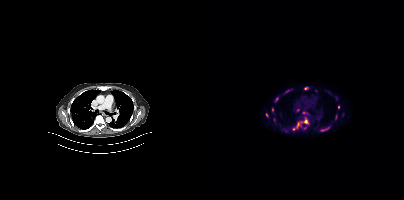
Paired axial CT (left) and PSMA PET (right), 18F tracer. PET matrix 200×200, 4.1 mm in-plane voxel size.
Coordinates are pixels of the whole 404×200 image, on the PET (right) panel. PSMA-avid tumor lesion bounding boxes (partial; 3 more foci not listed):
| # | x0 | y0 | x1 | y1 |
|---|---|---|---|---|
| 1 | 320 | 127 | 329 | 131 |
| 2 | 296 | 122 | 300 | 128 |
| 3 | 304 | 119 | 308 | 123 |
| 4 | 275 | 97 | 278 | 101 |
| 5 | 285 | 90 | 289 | 92 |
Small PSMA-avid foci (2 to 4 PET voxels across) near (center x, center y): (316, 91); (298, 110); (336, 116); (338, 106); (272, 109); (267, 114); (293, 129); (306, 88); (305, 128); (303, 112).